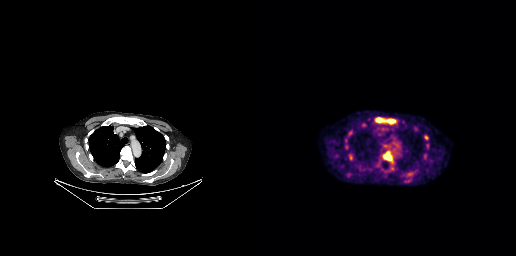
modality: PSMA PET/CT | tracer: [18F]PSMA-1007 | view: axial | PET matrix: 256×256
Coordinates are pixels of the whole 516×256 image, on the PET (right) panel. (showing 3 of 4 foci) PSMA-avid tumor lesion bounding boxes (x0,y0,x1,y1): [376,117,395,123]; [383,151,392,160]. Small PSMA-avid focus (2 to 4 PET voxels across) near (center x, center y): (376, 165).